modality: PSMA PET/CT | tracer: [18F]PSMA-1007 | view: axial
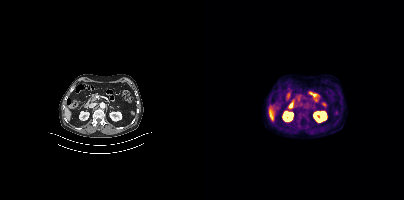
No tumor lesions annotated on this slice.